Paired axial CT (left) and PSMA PET (right), 18F-PSMA tracer. PET matrix 200×200, 4.1 mm in-plane voxel size.
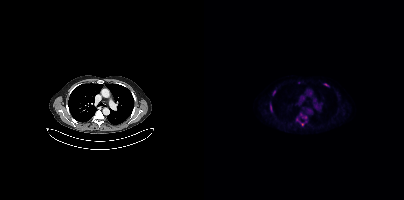
Coordinates are pixels of the whole 404×200 image, on the PET (right) panel. PSMA-avid tumor lesion bounding boxes (partial; 1 more focus not listed):
| # | x0 | y0 | x1 | y1 |
|---|---|---|---|---|
| 1 | 324 | 83 | 328 | 86 |
| 2 | 273 | 90 | 275 | 95 |
| 3 | 270 | 105 | 272 | 111 |
Small PSMA-avid focus (2 to 4 PET voxels across) near (center x, center y): (302, 124).